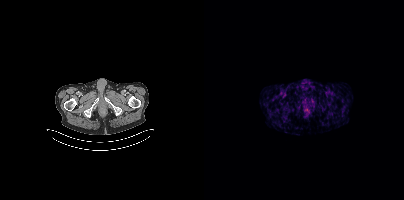
No PSMA-avid tumor lesions on this slice.